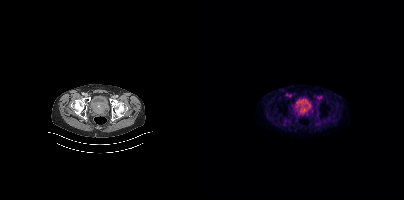
Coordinates are pixels of the whole 404×200 image, on the PET (right) panel. PSMA-avid tumor lesion bounding box (x0,y0,x1,y1): [298,104,309,115].
modality: PSMA PET/CT | tracer: 18F | view: axial